Two-panel axial: CT | PSMA PET, [18F]PSMA-1007 tracer. Acquired on Siemens Biograph mCT Flow 20. Slice 224 of 381. PET matrix 200×200, 4.1 mm in-plane voxel size.
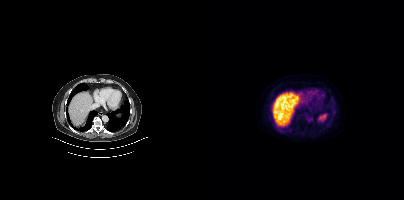
Negative for PSMA-avid disease on this slice.